Paired axial CT (left) and PSMA PET (right), 18F-PSMA tracer. Acquired on Siemens Biograph mCT Flow 20. Slice 93 of 354.
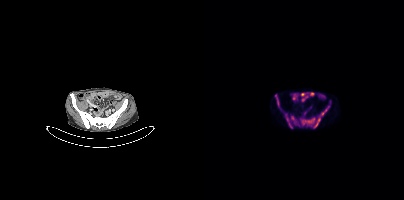
Coordinates are pixels of the whole 404×200 image, on the PET (right) panel. (showing 6 of 8 foci) PSMA-avid tumor lesion bounding boxes (x0,y0,x1,y1): [300,118,315,125] [285,115,292,128] [314,117,320,127] [323,105,329,114] [291,116,296,124] [275,94,279,105].